- Two-panel axial: CT | PSMA PET, 68Ga tracer
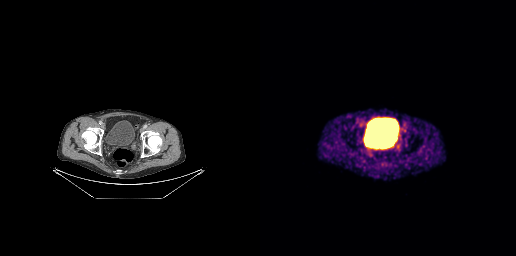
Findings: No PSMA-avid tumor lesions on this slice.